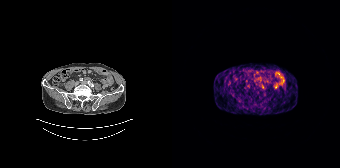
Coordinates are pixels of the whole 340×168 image, on the PET (right) panel. Small PSMA-avid focus (2 to 4 PET voxels across) near (center x, center y): (263, 87). Left: CT. Right: PSMA PET, same axial level, 68Ga-PSMA tracer. PET matrix 168×168, 4.1 mm in-plane voxel size.